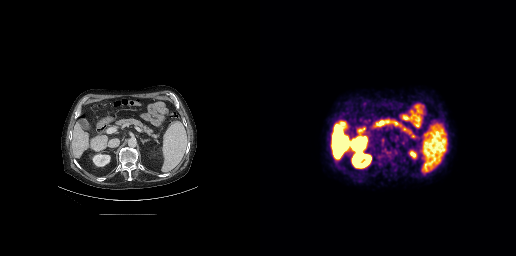
{"modality":"PSMA PET/CT","view":"axial","tracer":"[18F]PSMA-1007","image_size":[516,256],"boxes_on":"pet_panel","coord_format":"x0,y0,x1,y1","partial":true,"lesion_bboxes":[[379,159,391,168]],"small_foci_centers":[[384,153],[384,170]]}